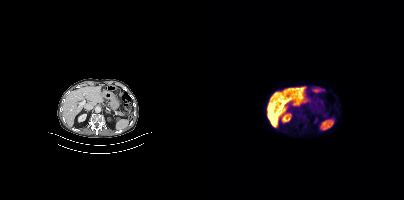
{"modality":"PSMA PET/CT","view":"axial","tracer":"18F-PSMA","image_size":[404,200],"boxes_on":"pet_panel","coord_format":"x0,y0,x1,y1","psma_avid_lesions":false}